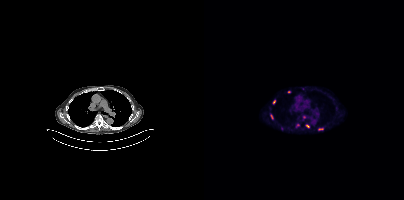
Findings: Coordinates are pixels of the whole 404×200 image, on the PET (right) panel. PSMA-avid tumor lesion bounding box (x0, y0)-(x1, y1): (318, 128)-(323, 130). Small PSMA-avid foci (2 to 4 PET voxels across) near (center x, center y): (307, 125); (297, 125); (282, 128); (271, 115); (274, 101); (289, 91); (304, 116).
Technique: Two-panel axial: CT | PSMA PET, 18F-PSMA tracer. PET matrix 200×200, 4.1 mm in-plane voxel size.